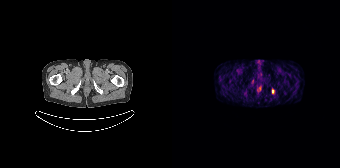
Coordinates are pixels of the whole 340×168 image, on the PET (right) panel. Small PSMA-avid focus (2 to 4 PET voxels across) near (center x, center y): (272, 91).